Paired axial CT (left) and PSMA PET (right), 18F tracer. Acquired on Siemens Biograph mCT Flow 20.
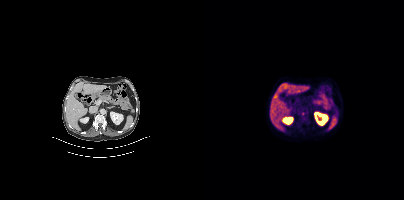
Coordinates are pixels of the whole 404×200 image, on the PET (right) panel. Small PSMA-avid focus (2 to 4 PET voxels across) near (center x, center y): (302, 113).